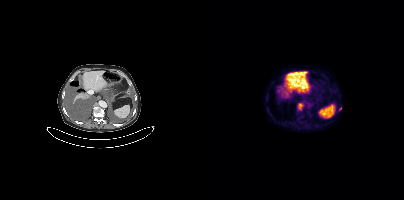
Coordinates are pixels of the whole 404×200 image, on the PET (right) panel. PSMA-avid tumor lesion bounding box (x0,y0,x1,y1): [298,103,302,109]. Small PSMA-avid focus (2 to 4 PET voxels across) near (center x, center y): (340, 108).